Two-panel axial: CT | PSMA PET, 18F tracer. Slice 38 of 431. PET matrix 200×200, 4.1 mm in-plane voxel size.
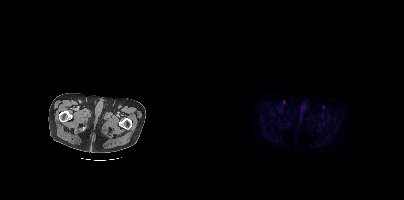
No tumor lesions annotated on this slice.